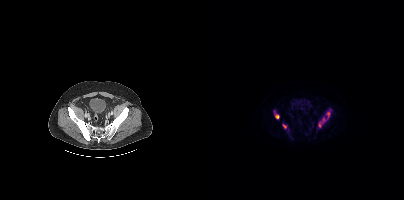
Left: CT. Right: PSMA PET, same axial level, [18F]PSMA-1007 tracer. Acquired on Siemens Biograph mCT Flow 20. Slice 88 of 417. PET matrix 200×200, 4.1 mm in-plane voxel size.
Coordinates are pixels of the whole 404×200 image, on the PET (right) panel. PSMA-avid tumor lesion bounding boxes (partial; 1 more focus not listed):
| # | x0 | y0 | x1 | y1 |
|---|---|---|---|---|
| 1 | 319 | 117 | 325 | 127 |
| 2 | 326 | 111 | 330 | 119 |
| 3 | 275 | 114 | 279 | 118 |
| 4 | 283 | 124 | 286 | 128 |